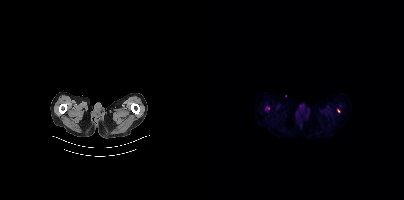
Coordinates are pixels of the whole 404×200 image, on the PET (right) panel. Small PSMA-avid foci (2 to 4 PET voxels across) near (center x, center y): (338, 110) / (268, 108).
modality: PSMA PET/CT | tracer: 18F | view: axial | PET matrix: 200×200